modality: PSMA PET/CT | tracer: 18F-PSMA | view: axial | PET matrix: 200×200
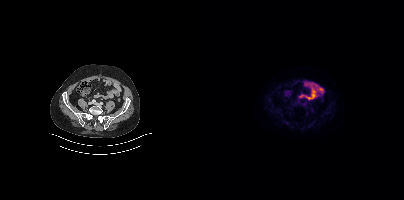
Negative for PSMA-avid disease on this slice.